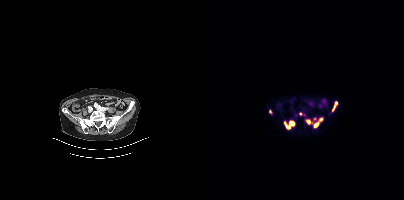
Coordinates are pixels of the whole 404×200 image, on the PET (right) panel. (showing 6 of 8 foci) PSMA-avid tumor lesion bounding boxes (x0, y0)-(x1, y1): (284, 121)-(294, 128) / (311, 118)-(322, 127) / (332, 101)-(337, 110). Small PSMA-avid foci (2 to 4 PET voxels across) near (center x, center y): (308, 121) / (300, 114) / (270, 111).